- Paired axial CT (left) and PSMA PET (right), 18F-PSMA tracer
- acquired on Siemens Biograph mCT Flow 20
- slice position z = -532 mm
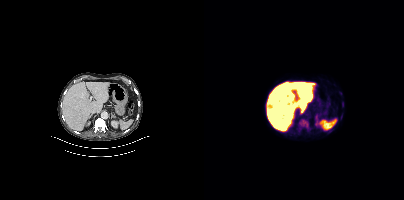
Findings: Coordinates are pixels of the whole 404×200 image, on the PET (right) panel. PSMA-avid tumor lesion bounding boxes (x0,y0,x1,y1): [299,119,308,128] [342,102,343,106]. Small PSMA-avid focus (2 to 4 PET voxels across) near (center x, center y): (340, 93).